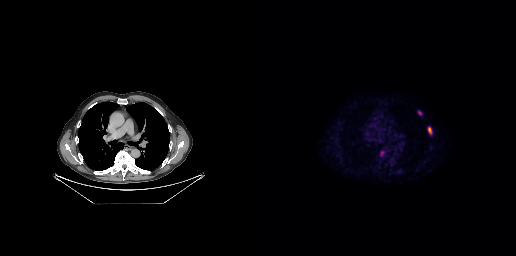
modality: PSMA PET/CT | tracer: 18F | view: axial
Coordinates are pixels of the whole 516×256 image, on the PET (right) panel. PSMA-avid tumor lesion bounding boxes (x1, y1, x2, y2): x1=427 y1=126 x2=432 y2=134 / x1=418 y1=110 x2=422 y2=115. Small PSMA-avid focus (2 to 4 PET voxels across) near (center x, center y): (382, 152).